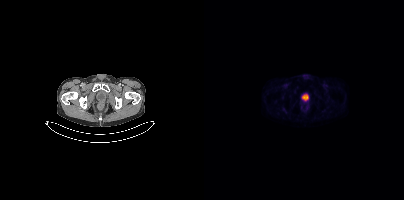
Negative for PSMA-avid disease on this slice. Two-panel axial: CT | PSMA PET, 18F tracer. Slice 55 of 448.